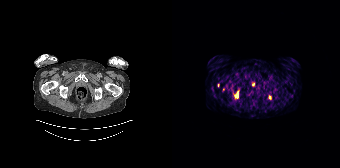
Coordinates are pixels of the whole 340×168 image, on the PET (right) panel. (showing 3 of 4 foci) PSMA-avid tumor lesion bounding box (x0,y0,x1,y1): [234,91,238,97]. Small PSMA-avid foci (2 to 4 PET voxels across) near (center x, center y): (223, 89), (269, 97).